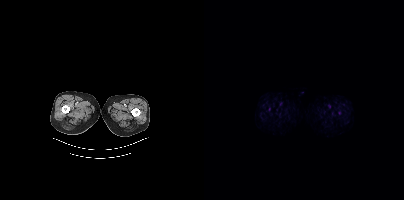
Left: CT. Right: PSMA PET, same axial level, 18F tracer. Slice 18 of 450. PET matrix 200×200, 4.1 mm in-plane voxel size. Only PSMA-avid lesion pieces thinner than 2 PET voxels on this slice (not listed).